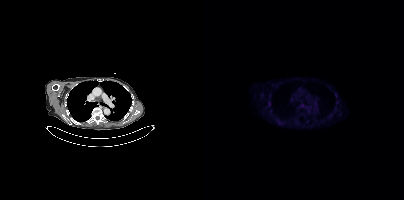
Coordinates are pixels of the whole 404×200 image, on the PET (right) panel. (showing 1 of 2 foci) Small PSMA-avid focus (2 to 4 PET voxels across) near (center x, center y): (335, 94). Paired axial CT (left) and PSMA PET (right), 18F tracer. PET matrix 200×200, 4.1 mm in-plane voxel size.